Two-panel axial: CT | PSMA PET, 18F-PSMA tracer. Slice position z = -313 mm. PET matrix 200×200, 4.1 mm in-plane voxel size.
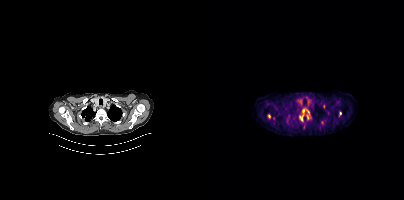
Coordinates are pixels of the whole 404×200 image, on the PET (right) panel. (showing 3 of 6 foci) PSMA-avid tumor lesion bounding boxes (x0, y0)-(x1, y1): (299, 109)-(309, 121) / (307, 115)-(308, 119). Small PSMA-avid focus (2 to 4 PET voxels across) near (center x, center y): (339, 113).